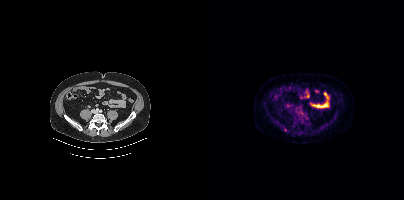
Paired axial CT (left) and PSMA PET (right), 18F tracer. Coordinates are pixels of the whole 404×200 image, on the PET (right) panel. Small PSMA-avid focus (2 to 4 PET voxels across) near (center x, center y): (285, 130).